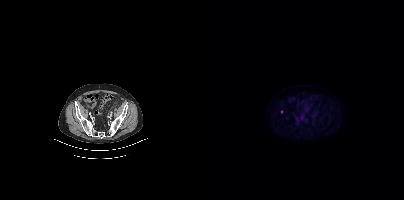
Two-panel axial: CT | PSMA PET, 18F tracer. Acquired on Siemens Biograph mCT Flow 20. PET matrix 200×200, 4.1 mm in-plane voxel size. Coordinates are pixels of the whole 404×200 image, on the PET (right) panel. Small PSMA-avid focus (2 to 4 PET voxels across) near (center x, center y): (281, 111).